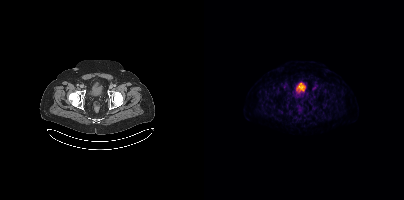
Coordinates are pixels of the whole 404×200 image, on the PET (right) panel. Small PSMA-avid focus (2 to 4 PET voxels across) near (center x, center y): (288, 86).